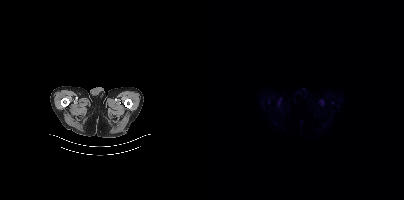
No tumor lesions annotated on this slice. Left: CT. Right: PSMA PET, same axial level, 18F-PSMA tracer. Acquired on Siemens Biograph mCT Flow 20. Slice 31 of 423.